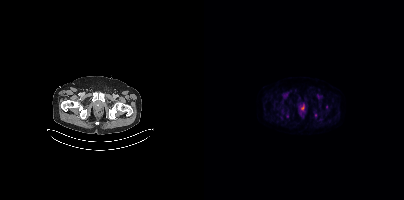
Findings: Coordinates are pixels of the whole 404×200 image, on the PET (right) panel. Small PSMA-avid focus (2 to 4 PET voxels across) near (center x, center y): (315, 114).
Technique: Paired axial CT (left) and PSMA PET (right), [18F]PSMA-1007 tracer. acquired on Siemens Biograph mCT Flow 20. slice 60 of 389. PET matrix 200×200, 4.1 mm in-plane voxel size.